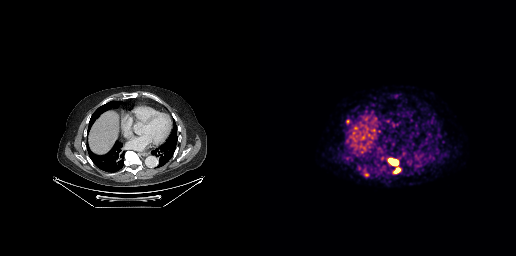
Coordinates are pixels of the whole 516×256 image, on the PET (right) panel. PSMA-avid tumor lesion bounding boxes (x1, y1, x2, y2): x1=388 y1=158 x2=398 y2=165 | x1=394 y1=167 x2=400 y2=173. Small PSMA-avid focus (2 to 4 PET voxels across) near (center x, center y): (347, 121).